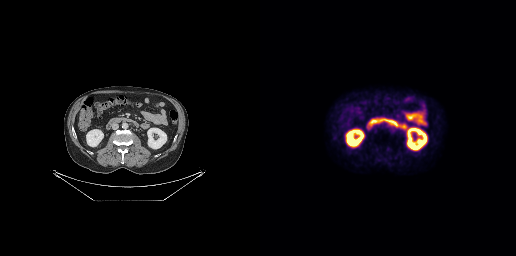
modality: PSMA PET/CT | tracer: 18F | view: axial
Coordinates are pixels of the whole 516×256 image, on the PET (right) panel. PSMA-avid tumor lesion bounding box (x1, y1, x2, y2): x1=389 y1=123 x2=393 y2=125.